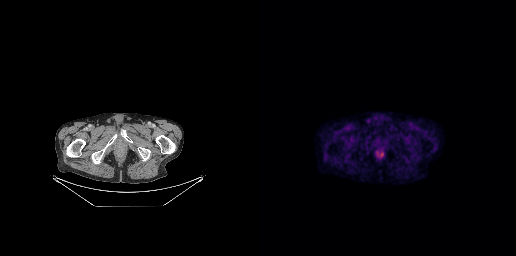
{"modality":"PSMA PET/CT","view":"axial","tracer":"18F-PSMA","image_size":[516,256],"boxes_on":"pet_panel","coord_format":"x0,y0,x1,y1","psma_avid_lesions":false}